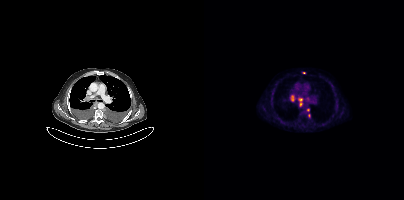
modality: PSMA PET/CT | tracer: 18F-PSMA | view: axial
Coordinates are pixels of the whole 404×200 image, on the PET (right) panel. PSMA-avid tumor lesion bounding box (x0,y0,x1,y1): [291,95,294,101]. Small PSMA-avid foci (2 to 4 PET voxels across) near (center x, center y): (300, 99); (300, 104); (308, 110); (309, 115); (303, 72).